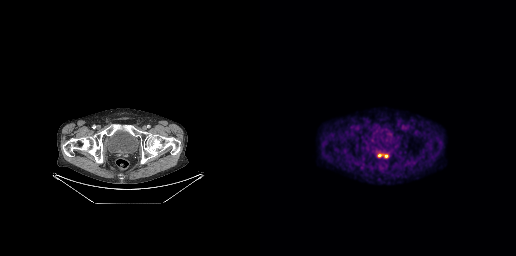
{"image_size":[516,256],"boxes_on":"pet_panel","coord_format":"x0,y0,x1,y1","lesion_bboxes":[[381,154,388,157]],"modality":"PSMA PET/CT","view":"axial","tracer":"18F"}